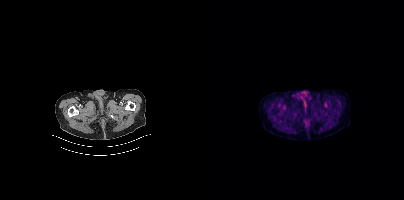
Negative for PSMA-avid disease on this slice.
modality: PSMA PET/CT | tracer: [18F]PSMA-1007 | view: axial